modality: PSMA PET/CT | tracer: 68Ga | view: axial
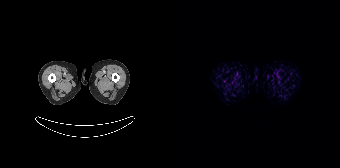
This slice has no annotated PSMA-avid lesion.